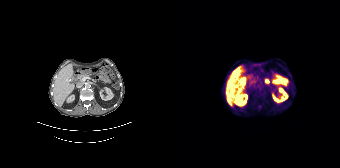
Negative for PSMA-avid disease on this slice.